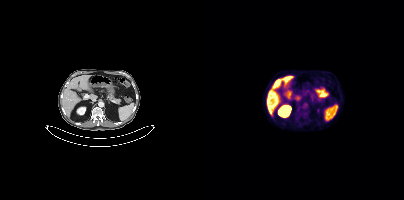
{"image_size":[404,200],"boxes_on":"pet_panel","coord_format":"x0,y0,x1,y1","psma_avid_lesions":false,"modality":"PSMA PET/CT","view":"axial","tracer":"[18F]PSMA-1007"}